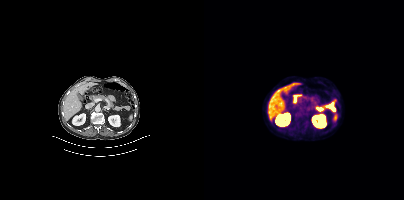
Findings: Negative for PSMA-avid disease on this slice.
- Paired axial CT (left) and PSMA PET (right), 18F tracer
- acquired on Siemens Biograph mCT Flow 20
- slice position z = 246 mm